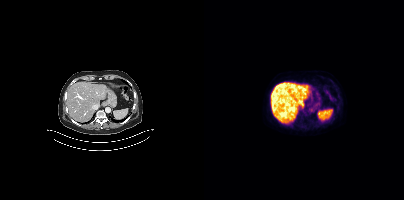
{"modality":"PSMA PET/CT","view":"axial","tracer":"[18F]PSMA-1007","image_size":[404,200],"boxes_on":"pet_panel","coord_format":"x0,y0,x1,y1","psma_avid_lesions":false}